modality: PSMA PET/CT | tracer: 18F-PSMA | view: axial
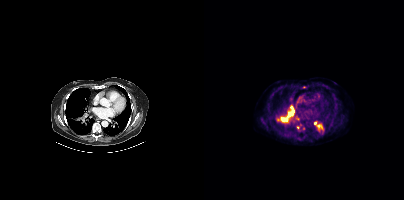
Coordinates are pixels of the whole 404×200 image, on the PET (right) panel. PSMA-avid tumor lesion bounding boxes (x0, y0)-(x1, y1): (276, 105)-(294, 122) | (318, 125)-(323, 130). Small PSMA-avid foci (2 to 4 PET voxels across) near (center x, center y): (303, 87) | (315, 123) | (297, 118) | (298, 127).